modality: PSMA PET/CT | tracer: 18F-PSMA | view: axial
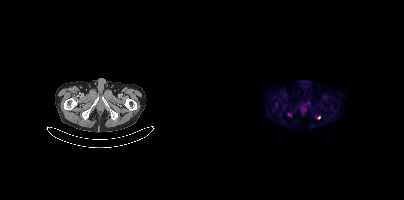
Coordinates are pixels of the whole 404×200 image, on the PET (right) panel. Small PSMA-avid foci (2 to 4 PET voxels across) near (center x, center y): (289, 114), (319, 117).